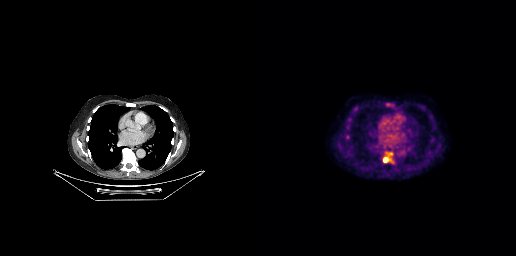
Coordinates are pixels of the whole 516×256 image, on the PET (right) panel. PSMA-avid tumor lesion bounding boxes (x1, y1, x2, y2): x1=383 y1=153 x2=394 y2=163 / x1=346 y1=135 x2=349 y2=139.